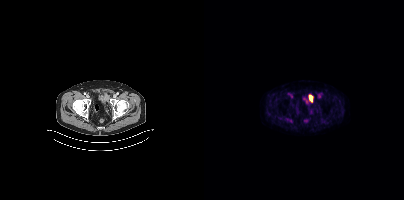
Findings: Coordinates are pixels of the whole 404×200 image, on the PET (right) panel. PSMA-avid tumor lesion bounding box (x1, y1, x2, y2): x1=287 y1=118 x2=292 y2=122.
Technique: Paired axial CT (left) and PSMA PET (right), 18F tracer.